modality: PSMA PET/CT | tracer: 68Ga-PSMA | view: axial
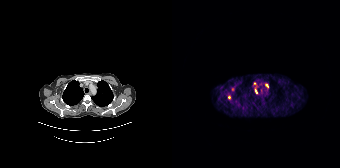
Coordinates are pixels of the whole 340×168 image, on the PET (right) panel. (showing 4 of 5 foci) PSMA-avid tumor lesion bounding box (x0,y0,x1,y1): [255,88,257,93]. Small PSMA-avid foci (2 to 4 PET voxels across) near (center x, center y): (266, 85); (229, 97); (254, 83).